modality: PSMA PET/CT | tracer: [18F]PSMA-1007 | view: axial | PET matrix: 168×168
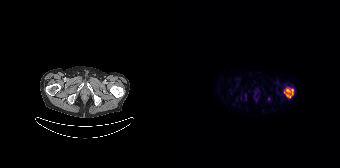
Coordinates are pixels of the whole 340×168 image, on the PET (right) panel. PSMA-avid tumor lesion bounding box (x0,y0,x1,y1): [284,88,293,97]. Small PSMA-avid focus (2 to 4 PET voxels across) near (center x, center y): (268, 99).